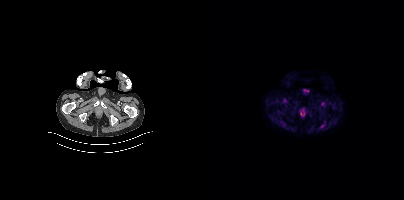
No tumor lesions annotated on this slice. Two-panel axial: CT | PSMA PET, 18F tracer. Slice position z = -973 mm.